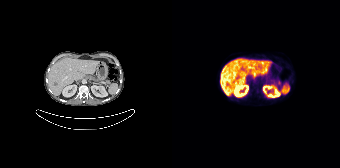
No tumor lesions annotated on this slice. Left: CT. Right: PSMA PET, same axial level, 18F tracer. PET matrix 168×168, 4.1 mm in-plane voxel size.